- Left: CT. Right: PSMA PET, same axial level, 68Ga tracer
- acquired on Siemens Biograph 64-4R TruePoint
- PET matrix 168×168, 4.1 mm in-plane voxel size
- the head region is masked for de-identification
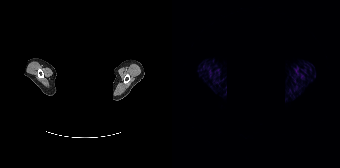
Findings: No tumor lesions annotated on this slice.